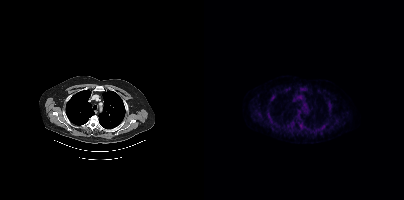
No tumor lesions annotated on this slice. Paired axial CT (left) and PSMA PET (right), 18F tracer. PET matrix 200×200, 4.1 mm in-plane voxel size.